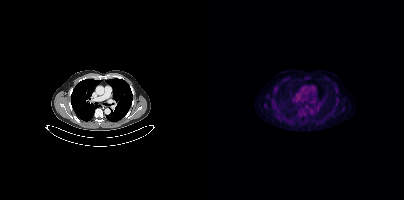
Findings: No PSMA-avid tumor lesions on this slice.
- Two-panel axial: CT | PSMA PET, [18F]PSMA-1007 tracer
- slice position z = -1043 mm
- PET matrix 200×200, 4.1 mm in-plane voxel size